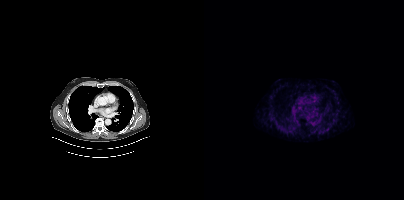
Negative for PSMA-avid disease on this slice.